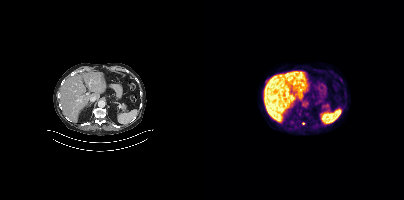
Left: CT. Right: PSMA PET, same axial level, 18F-PSMA tracer. Coordinates are pixels of the whole 404×200 image, on the PET (right) panel. Small PSMA-avid focus (2 to 4 PET voxels across) near (center x, center y): (303, 123).